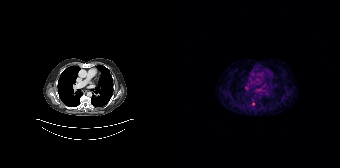
{"modality":"PSMA PET/CT","view":"axial","tracer":"68Ga-PSMA","image_size":[340,168],"boxes_on":"pet_panel","coord_format":"x0,y0,x1,y1","lesion_bboxes":[],"small_foci_centers":[[253,103]]}